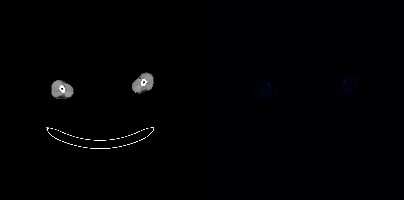
De-identified by setting a box covering the face to black before release. Two-panel axial: CT | PSMA PET, 68Ga tracer. PET matrix 200×200, 4.1 mm in-plane voxel size. No tumor lesions annotated on this slice.